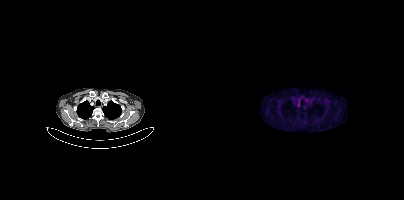
Coordinates are pixels of the whole 404×200 image, on the PET (right) panel. PSMA-avid tumor lesion bounding box (x0,y0,x1,y1): [298,101,299,106]. Left: CT. Right: PSMA PET, same axial level, 18F tracer. PET matrix 200×200, 4.1 mm in-plane voxel size.